Paired axial CT (left) and PSMA PET (right), 18F-PSMA tracer. Slice 156 of 403.
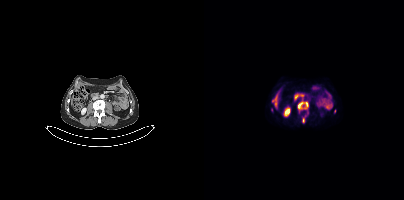
Coordinates are pixels of the whole 404×200 image, on the PET (right) panel. PSMA-avid tumor lesion bounding boxes:
| # | x0 | y0 | x1 | y1 |
|---|---|---|---|---|
| 1 | 297 | 99 | 308 | 112 |
| 2 | 302 | 115 | 305 | 122 |
Small PSMA-avid foci (2 to 4 PET voxels across) near (center x, center y): (334, 111); (307, 112).